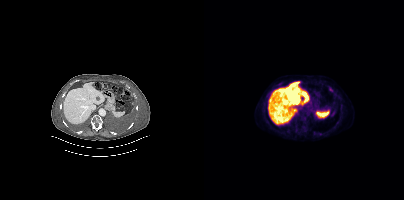
{"modality":"PSMA PET/CT","view":"axial","tracer":"18F","image_size":[404,200],"boxes_on":"pet_panel","coord_format":"x0,y0,x1,y1","lesion_bboxes":[],"small_foci_centers":[[330,88],[332,112]]}